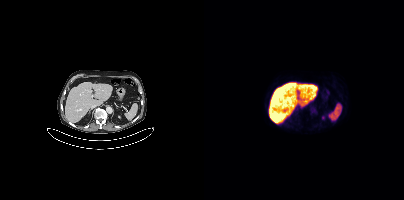
No tumor lesions annotated on this slice.